modality: PSMA PET/CT | tracer: 18F-PSMA | view: axial | PET matrix: 200×200
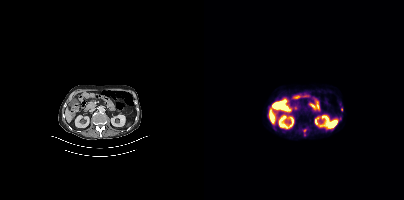
Coordinates are pixels of the whole 404×200 image, on the PET (right) panel. Small PSMA-avid foci (2 to 4 PET voxels across) near (center x, center y): (341, 109) | (340, 118).